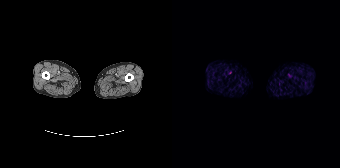
Technique: Two-panel axial: CT | PSMA PET, 18F-PSMA tracer. acquired on Siemens Biograph 64-4R TruePoint. slice position z = -1466 mm.
Findings: Negative for PSMA-avid disease on this slice.